modality: PSMA PET/CT | tracer: 18F | view: axial | PET matrix: 200×200
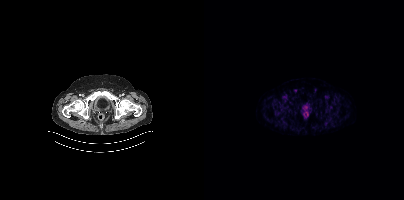
No PSMA-avid tumor lesions on this slice.